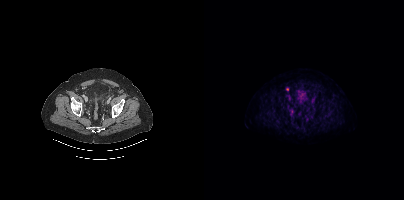
Two-panel axial: CT | PSMA PET, 18F-PSMA tracer. Coordinates are pixels of the whole 404×200 image, on the PET (right) panel. Small PSMA-avid foci (2 to 4 PET voxels across) near (center x, center y): (287, 89), (291, 110).